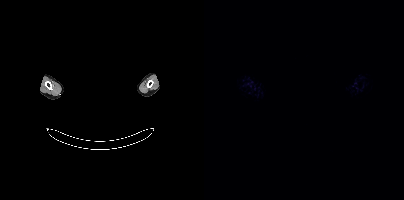
Two-panel axial: CT | PSMA PET, [18F]PSMA-1007 tracer. Acquired on Siemens Biograph mCT Flow 20. PET matrix 200×200, 4.1 mm in-plane voxel size. De-identified by setting a box covering the face to black before release. This slice has no annotated PSMA-avid lesion.